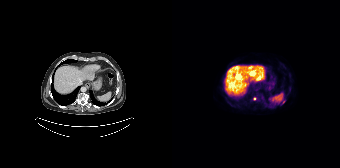
Coordinates are pixels of the whole 340×168 image, on the PET (right) panel. PSMA-avid tumor lesion bounding boxes (x0, y0)-(x1, y1): (250, 71)-(254, 75) | (252, 96)-(257, 100). Small PSMA-avid foci (2 to 4 PET voxels across) near (center x, center y): (237, 75) | (236, 67) | (258, 77) | (283, 101) | (250, 66).